Left: CT. Right: PSMA PET, same axial level, 68Ga tracer. Acquired on Siemens Biograph mCT Flow 20.
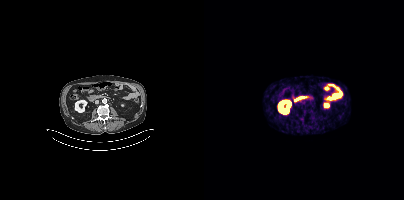
No PSMA-avid tumor lesions on this slice.